Paired axial CT (left) and PSMA PET (right), 18F tracer.
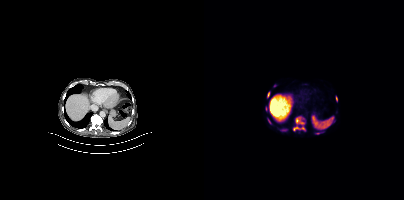
Coordinates are pixels of the whole 404×200 image, on the PET (right) panel. PSMA-avid tumor lesion bounding boxes (partial; 1 more focus not listed):
| # | x0 | y0 | x1 | y1 |
|---|---|---|---|---|
| 1 | 293 | 116 | 305 | 130 |
| 2 | 267 | 92 | 269 | 97 |
| 3 | 336 | 96 | 337 | 101 |
Small PSMA-avid foci (2 to 4 PET voxels across) near (center x, center y): (269, 121); (317, 133); (265, 108).